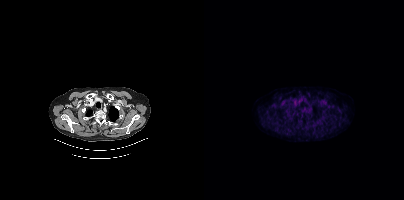
{"modality":"PSMA PET/CT","view":"axial","tracer":"18F","image_size":[404,200],"boxes_on":"pet_panel","coord_format":"x0,y0,x1,y1","psma_avid_lesions":false}